Left: CT. Right: PSMA PET, same axial level, 18F-PSMA tracer. Slice position z = -971 mm.
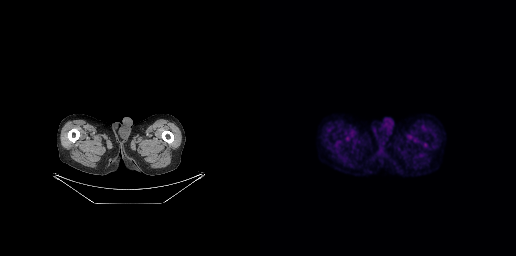
No tumor lesions annotated on this slice.